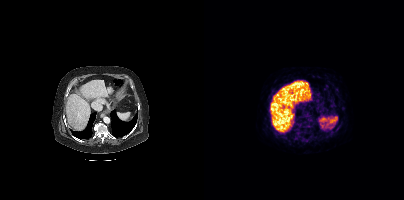
This slice has no annotated PSMA-avid lesion.
modality: PSMA PET/CT | tracer: 68Ga | view: axial